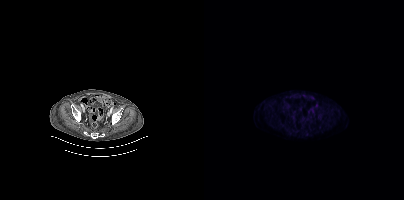
Two-panel axial: CT | PSMA PET, 18F-PSMA tracer. Slice 78 of 344. PET matrix 200×200, 4.1 mm in-plane voxel size. Negative for PSMA-avid disease on this slice.